modality: PSMA PET/CT | tracer: 18F-PSMA | view: axial
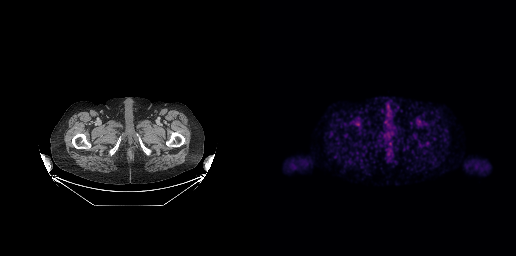
This slice has no annotated PSMA-avid lesion.